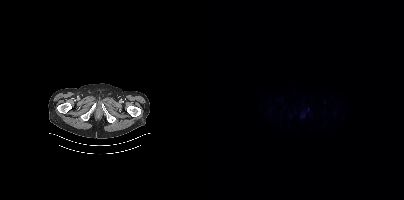
Findings: Negative for PSMA-avid disease on this slice.
- Two-panel axial: CT | PSMA PET, 18F tracer
- acquired on Siemens Biograph mCT Flow 20